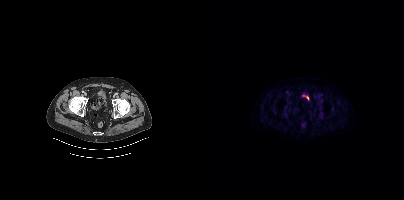
{"modality":"PSMA PET/CT","view":"axial","tracer":"18F","image_size":[404,200],"boxes_on":"pet_panel","coord_format":"x0,y0,x1,y1","partial":true,"lesion_bboxes":[],"small_foci_centers":[[320,115]]}